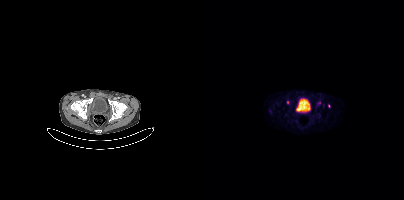
Left: CT. Right: PSMA PET, same axial level, 68Ga-PSMA tracer. Slice position z = -1109 mm. Coordinates are pixels of the whole 404×200 image, on the PET (right) panel. (showing 1 of 2 foci) Small PSMA-avid focus (2 to 4 PET voxels across) near (center x, center y): (287, 102).